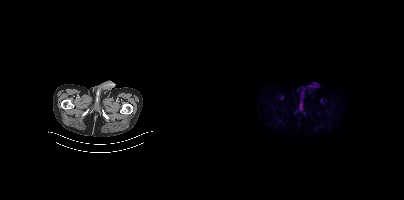
Technique: Two-panel axial: CT | PSMA PET, [18F]PSMA-1007 tracer. slice 40 of 415. PET matrix 200×200, 4.1 mm in-plane voxel size.
Findings: No PSMA-avid tumor lesions on this slice.